Left: CT. Right: PSMA PET, same axial level, 18F-PSMA tracer. Acquired on Siemens Biograph mCT Flow 20. Slice position z = 978 mm. PET matrix 200×200, 4.1 mm in-plane voxel size.
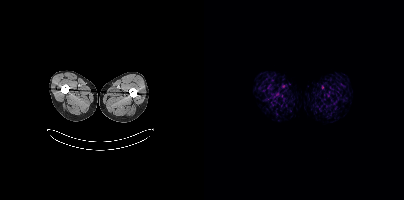
No PSMA-avid tumor lesions on this slice.